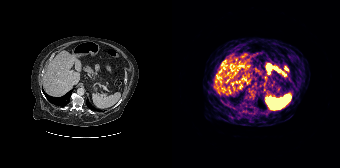
This slice has no annotated PSMA-avid lesion.